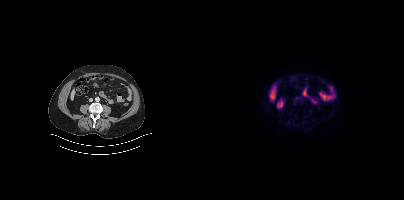
Left: CT. Right: PSMA PET, same axial level, 18F tracer. Slice position z = -656 mm. PET matrix 200×200, 4.1 mm in-plane voxel size. No PSMA-avid tumor lesions on this slice.